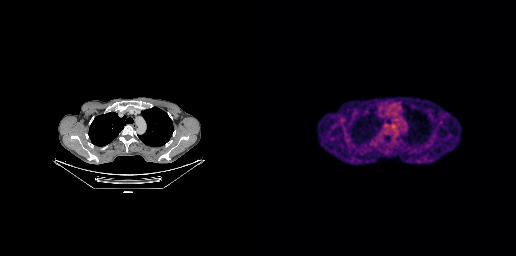
Left: CT. Right: PSMA PET, same axial level, 18F tracer. Slice 203 of 263. PET matrix 256×256, 2.7 mm in-plane voxel size. Negative for PSMA-avid disease on this slice.